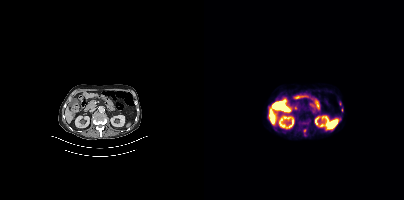
Only PSMA-avid lesion pieces thinner than 2 PET voxels on this slice (not listed). Two-panel axial: CT | PSMA PET, 18F-PSMA tracer. Acquired on Siemens Biograph mCT Flow 20. Slice 240 of 466. PET matrix 200×200, 4.1 mm in-plane voxel size.